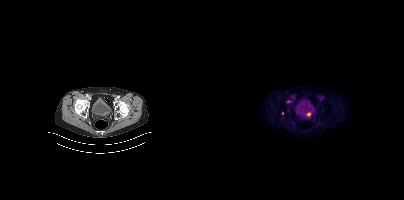
modality: PSMA PET/CT | tracer: 18F | view: axial
Coordinates are pixels of the whole 404×200 image, on the PET (right) panel. (showing 1 of 3 foci) Small PSMA-avid focus (2 to 4 PET voxels across) near (center x, center y): (309, 113).